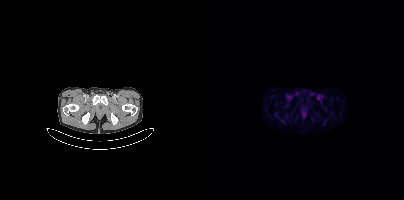
This slice has no annotated PSMA-avid lesion.